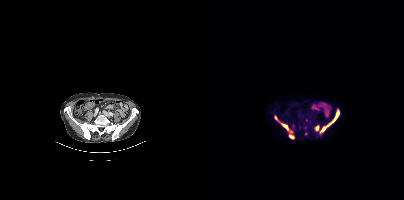
Technique: Two-panel axial: CT | PSMA PET, 18F-PSMA tracer. acquired on Siemens Biograph mCT Flow 20. slice position z = -301 mm. PET matrix 200×200, 4.1 mm in-plane voxel size.
Findings: Coordinates are pixels of the whole 404×200 image, on the PET (right) panel. PSMA-avid tumor lesion bounding boxes (x0, y0)-(x1, y1): (319, 110)-(339, 133) / (275, 116)-(288, 130) / (289, 130)-(294, 138) / (316, 126)-(318, 130). Small PSMA-avid focus (2 to 4 PET voxels across) near (center x, center y): (306, 133).